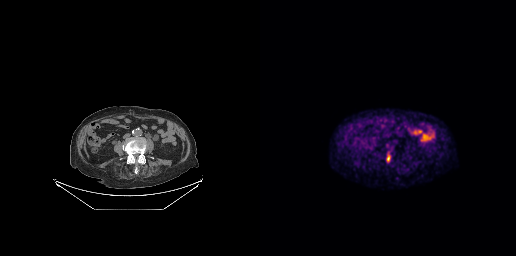
Two-panel axial: CT | PSMA PET, [18F]PSMA-1007 tracer. Acquired on GE Discovery 690. Slice position z = -490 mm. PET matrix 256×256, 2.7 mm in-plane voxel size. Coordinates are pixels of the whole 516×256 image, on the PET (right) panel. Small PSMA-avid focus (2 to 4 PET voxels across) near (center x, center y): (388, 158).